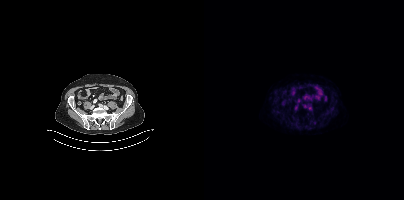
No tumor lesions annotated on this slice.